Left: CT. Right: PSMA PET, same axial level, [18F]PSMA-1007 tracer. Acquired on Siemens Biograph 64-4R TruePoint. Slice position z = -1080 mm.
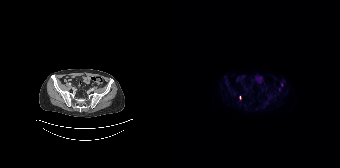
Coordinates are pixels of the whole 340×168 image, on the PET (right) panel. PSMA-avid tumor lesion bounding boxes:
| # | x0 | y0 | x1 | y1 |
|---|---|---|---|---|
| 1 | 239 | 95 | 241 | 100 |
Small PSMA-avid foci (2 to 4 PET voxels across) near (center x, center y): (281, 84); (279, 89).